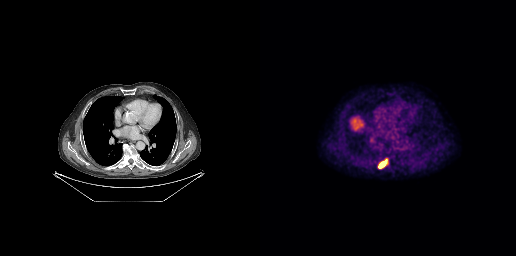
Coordinates are pixels of the whole 516×256 image, on the PET (right) panel. PSMA-avid tumor lesion bounding boxes:
| # | x0 | y0 | x1 | y1 |
|---|---|---|---|---|
| 1 | 379 | 159 | 386 | 168 |
Paired axial CT (left) and PSMA PET (right), 18F tracer. PET matrix 256×256, 2.7 mm in-plane voxel size.